Two-panel axial: CT | PSMA PET, [18F]PSMA-1007 tracer. Acquired on Siemens Biograph mCT Flow 20. PET matrix 200×200, 4.1 mm in-plane voxel size.
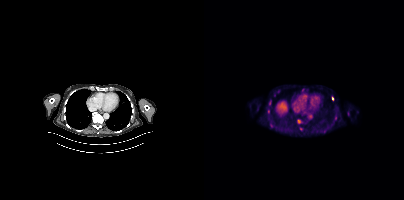
Coordinates are pixels of the whole 404×200 image, on the PET (right) panel. (showing 1 of 2 foci) Small PSMA-avid focus (2 to 4 PET voxels across) near (center x, center y): (332, 98).